- Left: CT. Right: PSMA PET, same axial level, 18F tracer
- acquired on Siemens Biograph mCT Flow 20
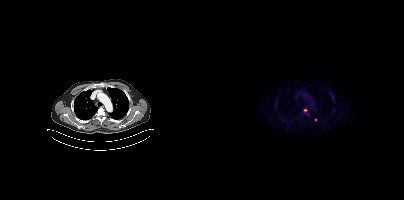
Findings: Coordinates are pixels of the whole 404×200 image, on the PET (right) panel. (showing 3 of 4 foci) PSMA-avid tumor lesion bounding box (x0, y0)-(x1, y1): (331, 94)-(334, 98). Small PSMA-avid foci (2 to 4 PET voxels across) near (center x, center y): (307, 113) | (315, 119).